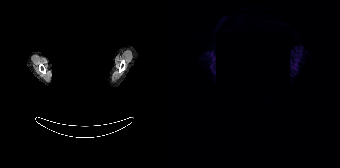
Findings: No PSMA-avid tumor lesions on this slice.
- the face region was removed for patient privacy by blanking a rectangle over the head
- Two-panel axial: CT | PSMA PET, 68Ga-PSMA tracer
- PET matrix 168×168, 4.1 mm in-plane voxel size